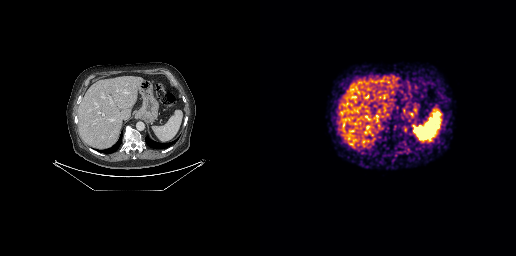
Negative for PSMA-avid disease on this slice.
modality: PSMA PET/CT | tracer: [68Ga]Ga-PSMA-11 | view: axial